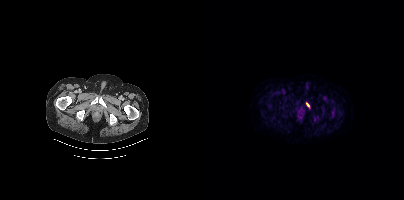
Paired axial CT (left) and PSMA PET (right), [18F]PSMA-1007 tracer. Acquired on Siemens Biograph mCT Flow 20. Slice 61 of 462. PET matrix 200×200, 4.1 mm in-plane voxel size.
Coordinates are pixels of the whole 404×200 image, on the PET (right) panel. PSMA-avid tumor lesion bounding boxes:
| # | x0 | y0 | x1 | y1 |
|---|---|---|---|---|
| 1 | 306 | 102 | 310 | 108 |